Technique: Left: CT. Right: PSMA PET, same axial level, [18F]PSMA-1007 tracer. PET matrix 200×200, 4.1 mm in-plane voxel size.
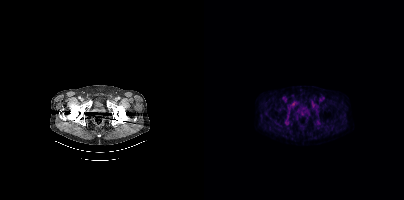
Findings: This slice has no annotated PSMA-avid lesion.